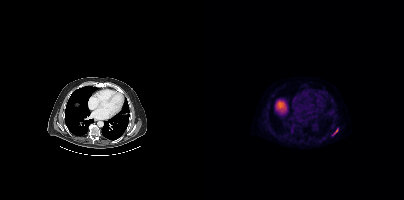
{"modality":"PSMA PET/CT","view":"axial","tracer":"[18F]PSMA-1007","image_size":[404,200],"boxes_on":"pet_panel","coord_format":"x0,y0,x1,y1","lesion_bboxes":[[333,129,338,134]]}